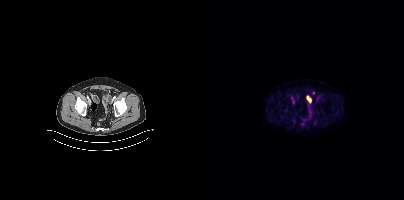
Left: CT. Right: PSMA PET, same axial level, [18F]PSMA-1007 tracer. Acquired on Siemens Biograph mCT Flow 20. Coordinates are pixels of the whole 404×200 image, on the PET (right) panel. Small PSMA-avid foci (2 to 4 PET voxels across) near (center x, center y): (294, 120), (314, 122), (313, 92).